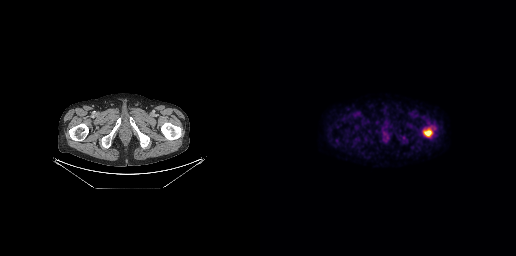
Coordinates are pixels of the whole 516×256 image, on the PET (right) panel. PSMA-avid tumor lesion bounding box (x0, y0)-(x1, y1): (423, 128)-(432, 136).